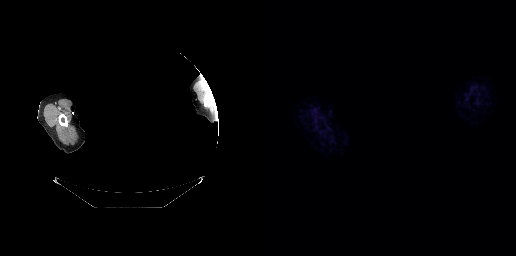
redaction: facial region redacted | modality: PSMA PET/CT | tracer: 68Ga-PSMA | view: axial
Negative for PSMA-avid disease on this slice.